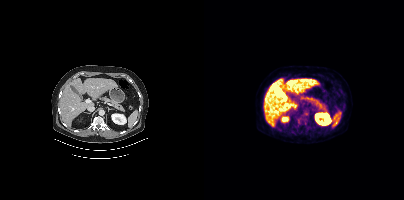
Negative for PSMA-avid disease on this slice.